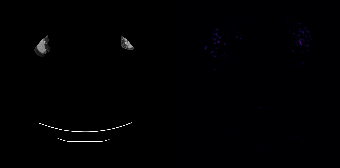
redaction: rectangular block over head set to black | modality: PSMA PET/CT | tracer: [18F]PSMA-1007 | view: axial | PET matrix: 168×168
No PSMA-avid tumor lesions on this slice.